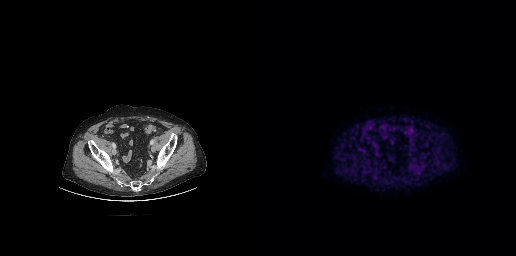
{"modality":"PSMA PET/CT","view":"axial","tracer":"18F","image_size":[516,256],"boxes_on":"pet_panel","coord_format":"x0,y0,x1,y1","psma_avid_lesions":false}